Left: CT. Right: PSMA PET, same axial level, 18F-PSMA tracer. Acquired on Siemens Biograph mCT Flow 20. Slice 264 of 356.
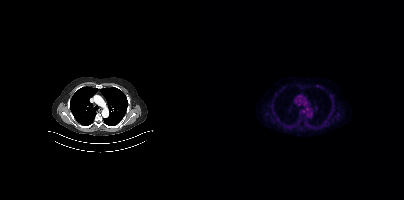
Only PSMA-avid lesion pieces thinner than 2 PET voxels on this slice (not listed).